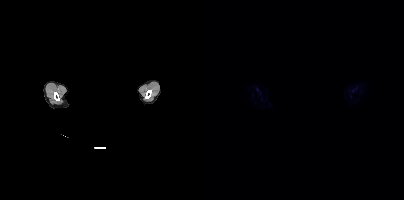
Findings: This slice has no annotated PSMA-avid lesion.
Technique: Left: CT. Right: PSMA PET, same axial level, [18F]PSMA-1007 tracer. slice position z = -232 mm.
Note: Any black rectangle over the head is a privacy mask, not anatomy.